- Two-panel axial: CT | PSMA PET, 18F-PSMA tracer
- slice position z = -1305 mm
- PET matrix 168×168, 4.1 mm in-plane voxel size
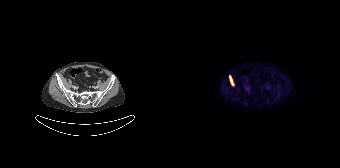
Findings: Coordinates are pixels of the whole 340×168 image, on the PET (right) panel. PSMA-avid tumor lesion bounding box (x0,y0,x1,y1): [229,75,234,85].